Technique: Left: CT. Right: PSMA PET, same axial level, 18F tracer.
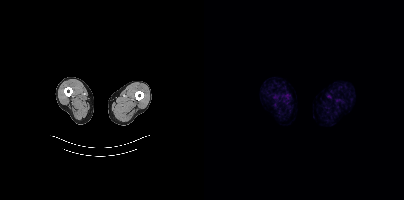
Findings: This slice has no annotated PSMA-avid lesion.